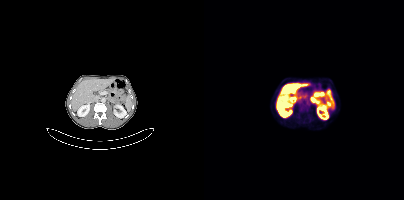
Findings: No PSMA-avid tumor lesions on this slice.
Technique: Paired axial CT (left) and PSMA PET (right), [18F]PSMA-1007 tracer. acquired on Siemens Biograph mCT Flow 20. PET matrix 200×200, 4.1 mm in-plane voxel size.